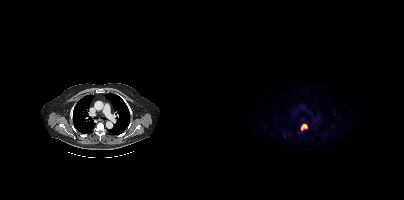
Coordinates are pixels of the whole 404×200 image, on the PET (right) panel. PSMA-avid tumor lesion bounding box (x1, y1, x2, y2): x1=301 y1=124 x2=307 y2=130. Small PSMA-avid focus (2 to 4 PET voxels across) near (center x, center y): (284, 135).